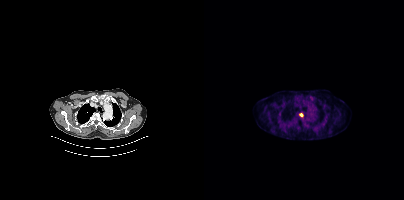
Two-panel axial: CT | PSMA PET, [18F]PSMA-1007 tracer. Slice position z = 482 mm. Coordinates are pixels of the whole 404×200 image, on the PET (right) panel. Small PSMA-avid focus (2 to 4 PET voxels across) near (center x, center y): (301, 114).